Left: CT. Right: PSMA PET, same axial level, [18F]PSMA-1007 tracer. PET matrix 200×200, 4.1 mm in-plane voxel size.
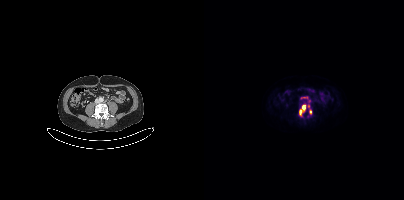
Coordinates are pixels of the whole 404×200 image, on the PET (right) panel. PSMA-avid tumor lesion bounding boxes (x1, y1, x2, y2): x1=302 y1=105 x2=312 y2=113 / x1=300 y1=110 x2=301 y2=114. Small PSMA-avid foci (2 to 4 PET voxels across) near (center x, center y): (302, 97) / (306, 97) / (309, 100).